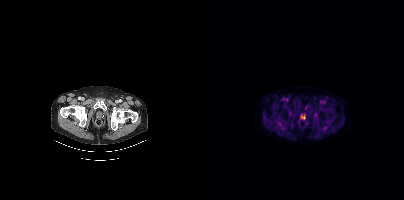
Paired axial CT (left) and PSMA PET (right), 18F-PSMA tracer. Acquired on Siemens Biograph mCT Flow 20. Slice position z = -895 mm. Coordinates are pixels of the whole 404×200 image, on the PET (right) panel. Small PSMA-avid focus (2 to 4 PET voxels across) near (center x, center y): (305, 107).